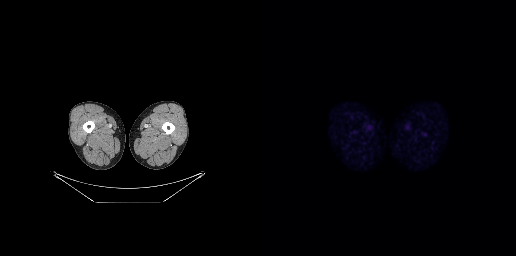
Left: CT. Right: PSMA PET, same axial level, 18F tracer. This slice has no annotated PSMA-avid lesion.